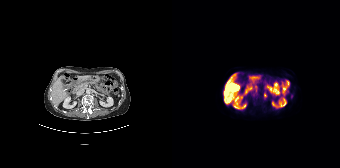
Coordinates are pixels of the whole 340×168 image, on the PET (right) panel. PSMA-avid tumor lesion bounding box (x0, y0)-(x1, y1): (264, 93)-(266, 97).